Left: CT. Right: PSMA PET, same axial level, 18F tracer.
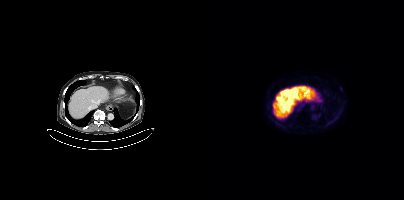
No PSMA-avid tumor lesions on this slice.